Two-panel axial: CT | PSMA PET, [18F]PSMA-1007 tracer. Slice position z = -111 mm. PET matrix 256×256, 2.7 mm in-plane voxel size. A black rectangle in this scan is a privacy mask, not anatomy.
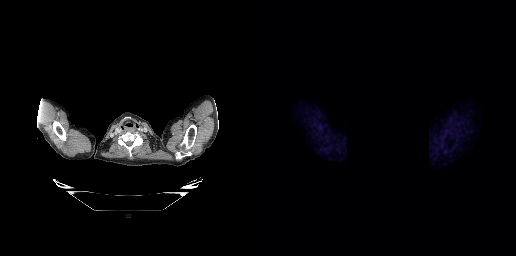
This slice has no annotated PSMA-avid lesion.